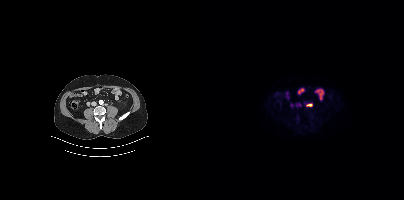
Coordinates are pixels of the whole 404×200 image, on the PET (right) panel. PSMA-avid tumor lesion bounding box (x0, y0)-(x1, y1): (306, 104)-(312, 106).